- Paired axial CT (left) and PSMA PET (right), [18F]PSMA-1007 tracer
- acquired on GE Discovery 690
- PET matrix 256×256, 2.7 mm in-plane voxel size
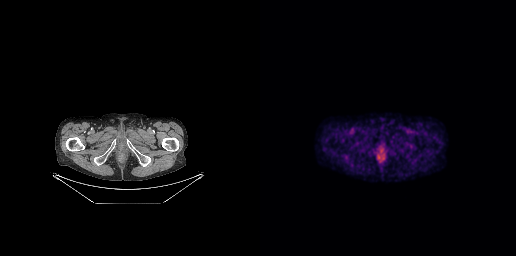
Findings: No tumor lesions annotated on this slice.